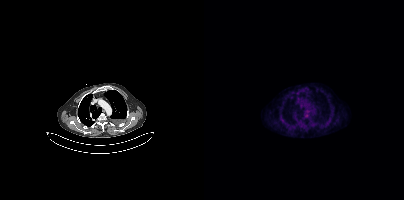
{"image_size":[404,200],"boxes_on":"pet_panel","coord_format":"x0,y0,x1,y1","psma_avid_lesions":false,"modality":"PSMA PET/CT","view":"axial","tracer":"18F-PSMA"}